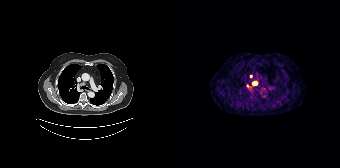
Coordinates are pixels of the whole 340×168 image, on the PET (right) panel. Small PSMA-avid foci (2 to 4 PET voxels across) near (center x, center y): (254, 83), (247, 86), (250, 76).
modality: PSMA PET/CT | tracer: [68Ga]Ga-PSMA-11 | view: axial | PET matrix: 168×168